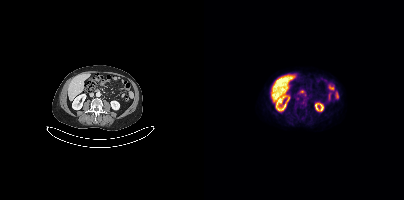
{"modality":"PSMA PET/CT","view":"axial","tracer":"18F-PSMA","image_size":[404,200],"boxes_on":"pet_panel","coord_format":"x0,y0,x1,y1","psma_avid_lesions":false}